- Two-panel axial: CT | PSMA PET, [18F]PSMA-1007 tracer
- acquired on Siemens Biograph mCT Flow 20
- PET matrix 200×200, 4.1 mm in-plane voxel size
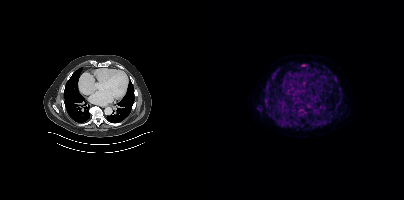
Findings: Coordinates are pixels of the whole 404×200 image, on the PET (right) panel. (showing 14 of 18 foci) PSMA-avid tumor lesion bounding boxes (x0,y0,x1,y1): [298,107,307,116] [271,72,276,78] [265,103,270,108] [266,80,270,86] [264,96,268,101] [276,120,280,125] [302,64,307,66]. Small PSMA-avid foci (2 to 4 PET voxels across) near (center x, center y): (267, 89) (328, 120) (324, 67) (278, 69) (332, 116) (340, 99) (308, 122).